Paired axial CT (left) and PSMA PET (right), 18F tracer. Acquired on Siemens Biograph 64-4R TruePoint.
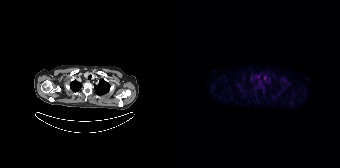
Coordinates are pixels of the whole 340×168 image, on the PET (right) panel. PSMA-avid tumor lesion bounding boxes:
| # | x0 | y0 | x1 | y1 |
|---|---|---|---|---|
| 1 | 257 | 82 | 263 | 88 |